Technique: Two-panel axial: CT | PSMA PET, 18F tracer. acquired on Siemens Biograph mCT Flow 20. PET matrix 200×200, 4.1 mm in-plane voxel size.
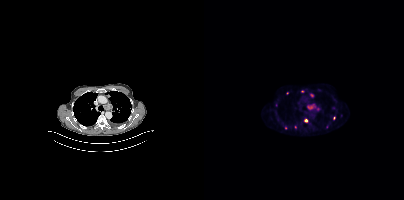
Findings: Coordinates are pixels of the whole 404×200 image, on the PET (right) panel. (showing 10 of 12 foci) PSMA-avid tumor lesion bounding boxes (x1, y1, x2, y2): x1=307 y1=104 x2=315 y2=109 | x1=310 y1=93 x2=313 y2=97. Small PSMA-avid foci (2 to 4 PET voxels across) near (center x, center y): (306, 120) | (327, 126) | (318, 109) | (334, 118) | (333, 107) | (285, 127) | (287, 92) | (295, 126).